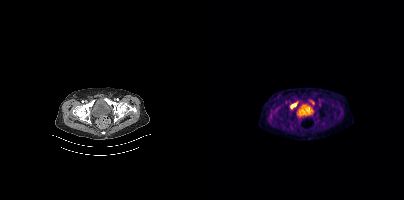
{"image_size":[404,200],"boxes_on":"pet_panel","coord_format":"x0,y0,x1,y1","lesion_bboxes":[[291,103,296,107]],"modality":"PSMA PET/CT","view":"axial","tracer":"18F"}